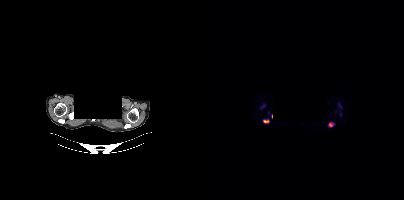
{"modality":"PSMA PET/CT","view":"axial","tracer":"18F","image_size":[404,200],"boxes_on":"pet_panel","coord_format":"x0,y0,x1,y1","partial":true,"lesion_bboxes":[[263,119,269,123],[329,122,333,126]],"small_foci_centers":[[340,106]],"de-identification":"privacy mask over head"}